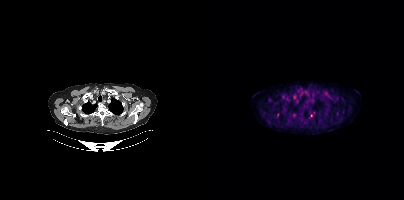
{"modality":"PSMA PET/CT","view":"axial","tracer":"18F","image_size":[404,200],"boxes_on":"pet_panel","coord_format":"x0,y0,x1,y1","lesion_bboxes":[],"small_foci_centers":[[311,115],[277,114]]}